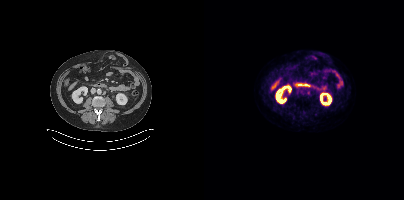
Coordinates are pixels of the whole 404×200 image, on the PET (right) panel. Small PSMA-avid focus (2 to 4 PET voxels across) near (center x, center y): (308, 92). Two-panel axial: CT | PSMA PET, 18F-PSMA tracer. PET matrix 200×200, 4.1 mm in-plane voxel size.